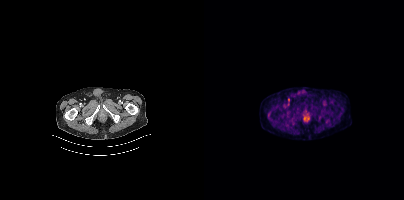
Coordinates are pixels of the whole 404×200 image, on the PET (right) panel. Small PSMA-avid focus (2 to 4 PET voxels across) near (center x, center y): (288, 99). Left: CT. Right: PSMA PET, same axial level, 18F tracer. PET matrix 200×200, 4.1 mm in-plane voxel size.